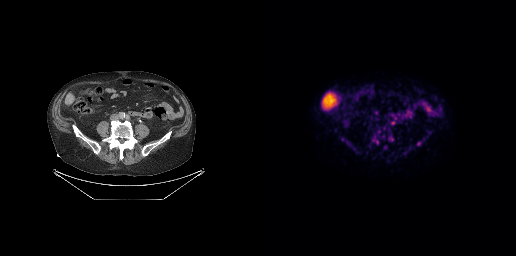
Findings: Coordinates are pixels of the whole 516×256 image, on the PET (right) panel. (showing 3 of 4 foci) Small PSMA-avid foci (2 to 4 PET voxels across) near (center x, center y): (418, 143) | (392, 139) | (377, 141).
- Two-panel axial: CT | PSMA PET, [18F]PSMA-1007 tracer
- PET matrix 256×256, 2.7 mm in-plane voxel size